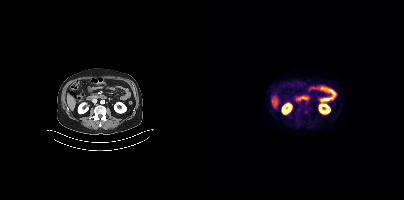
{"modality":"PSMA PET/CT","view":"axial","tracer":"18F","image_size":[404,200],"boxes_on":"pet_panel","coord_format":"x0,y0,x1,y1","lesion_bboxes":[],"small_foci_centers":[[305,111]]}